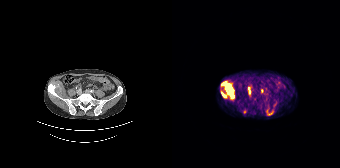
- Two-panel axial: CT | PSMA PET, 68Ga tracer
- acquired on Siemens Biograph 64-4R TruePoint
- slice 66 of 195
- PET matrix 168×168, 4.1 mm in-plane voxel size
Findings: Coordinates are pixels of the whole 340×168 image, on the PET (right) panel. PSMA-avid tumor lesion bounding boxes (x0,y0,x1,y1): [221,81,234,99]; [266,109,273,115]; [248,87,250,93]. Small PSMA-avid foci (2 to 4 PET voxels across) near (center x, center y): (262, 90); (244, 111).